modality: PSMA PET/CT | tracer: 18F | view: axial
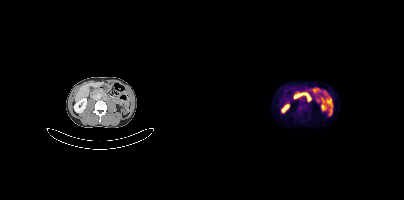
Coordinates are pixels of the whole 404×200 image, on the PET (right) panel. PSMA-avid tumor lesion bounding box (x1, y1, x2, y2): x1=298 y1=105 x2=303 y2=110.